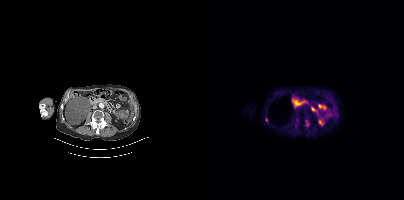
Paired axial CT (left) and PSMA PET (right), 18F tracer. Acquired on Siemens Biograph mCT Flow 20. Slice position z = -54 mm. Coordinates are pixels of the whole 404×200 image, on the PET (right) panel. Small PSMA-avid foci (2 to 4 PET voxels across) near (center x, center y): (266, 119) | (306, 124).